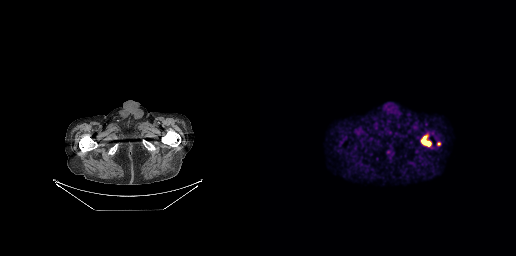
Left: CT. Right: PSMA PET, same axial level, 18F tracer. Acquired on GE Discovery 690. Slice position z = -709 mm. PET matrix 256×256, 2.7 mm in-plane voxel size.
Coordinates are pixels of the whole 516×256 image, on the PET (right) panel. PSMA-avid tumor lesion bounding boxes:
| # | x0 | y0 | x1 | y1 |
|---|---|---|---|---|
| 1 | 421 | 135 | 431 | 146 |
Small PSMA-avid focus (2 to 4 PET voxels across) near (center x, center y): (438, 143).